modality: PSMA PET/CT | tracer: 18F-PSMA | view: axial
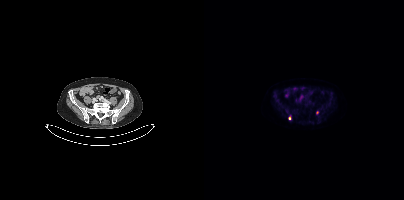
Coordinates are pixels of the whole 404×200 image, on the PET (right) panel. Small PSMA-avid foci (2 to 4 PET voxels across) near (center x, center y): (317, 112) (289, 118).